- Left: CT. Right: PSMA PET, same axial level, 68Ga-PSMA tracer
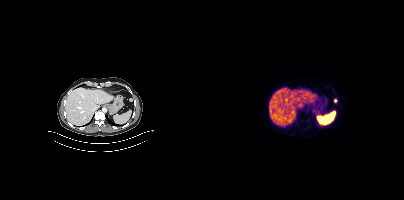
Findings: Coordinates are pixels of the whole 404×200 image, on the PET (right) panel. Small PSMA-avid focus (2 to 4 PET voxels across) near (center x, center y): (335, 100).